Paired axial CT (left) and PSMA PET (right), 18F tracer. Slice position z = -552 mm. PET matrix 256×256, 2.7 mm in-plane voxel size.
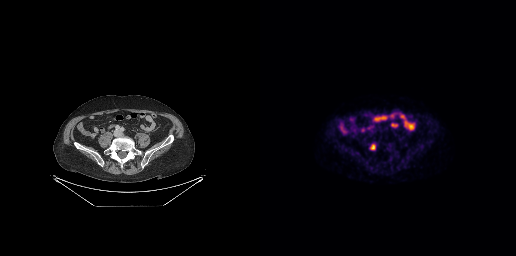
Coordinates are pixels of the whole 516×256 image, on the PET (right) panel. PSMA-avid tumor lesion bounding box (x0,y0,x1,y1): [370,144,375,149].